Two-panel axial: CT | PSMA PET, 68Ga tracer. PET matrix 168×168, 4.1 mm in-plane voxel size.
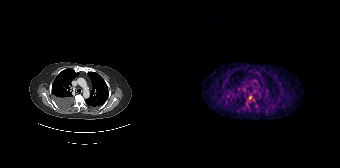
Only PSMA-avid lesion pieces thinner than 2 PET voxels on this slice (not listed).